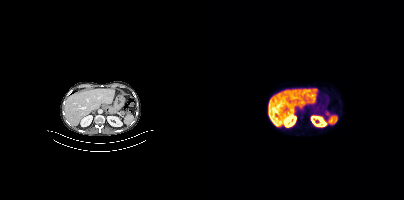
- Left: CT. Right: PSMA PET, same axial level, 18F tracer
- acquired on Siemens Biograph mCT Flow 20
- PET matrix 200×200, 4.1 mm in-plane voxel size
Findings: No tumor lesions annotated on this slice.